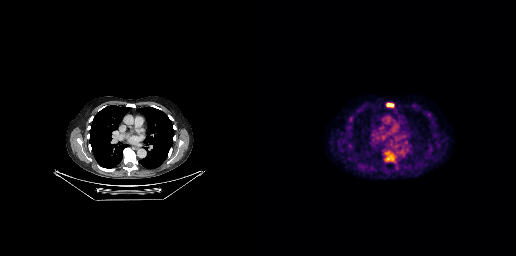
{"modality":"PSMA PET/CT","view":"axial","tracer":"18F","image_size":[516,256],"boxes_on":"pet_panel","coord_format":"x0,y0,x1,y1","lesion_bboxes":[[384,150,396,162],[387,103,393,106]],"small_foci_centers":[[397,152]]}